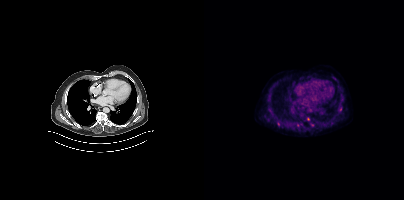
Two-panel axial: CT | PSMA PET, 18F-PSMA tracer. Slice 265 of 411. PET matrix 200×200, 4.1 mm in-plane voxel size. Coordinates are pixels of the whole 404×200 image, on the PET (right) panel. (showing 4 of 5 foci) Small PSMA-avid foci (2 to 4 PET voxels across) near (center x, center y): (278, 123); (308, 118); (341, 108); (312, 124).